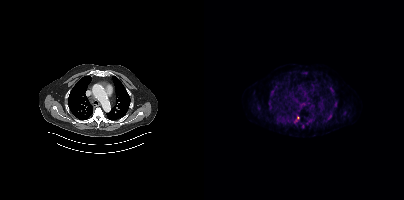
{"modality":"PSMA PET/CT","view":"axial","tracer":"18F","image_size":[404,200],"boxes_on":"pet_panel","coord_format":"x0,y0,x1,y1","partial":true,"lesion_bboxes":[[277,116,282,122],[307,119,312,123],[270,90,274,95],[327,115,332,120],[329,87,333,91],[269,104,272,108],[343,112,347,115],[294,116,299,122],[301,124,304,128],[303,72,307,74]],"small_foci_centers":[[258,108],[336,100],[335,106]]}